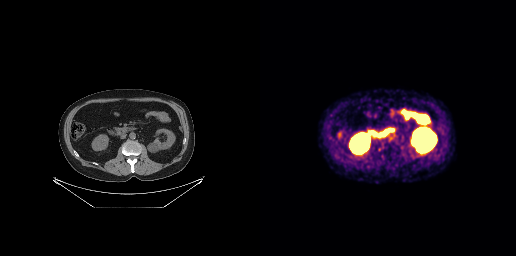
Technique: Two-panel axial: CT | PSMA PET, 68Ga-PSMA tracer. acquired on GE Discovery 690.
Findings: No PSMA-avid tumor lesions on this slice.